- Left: CT. Right: PSMA PET, same axial level, [68Ga]Ga-PSMA-11 tracer
- acquired on Siemens Biograph 64-4R TruePoint
- PET matrix 168×168, 4.1 mm in-plane voxel size
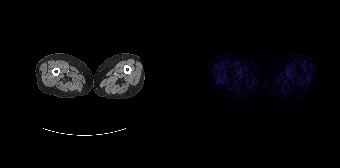
Findings: This slice has no annotated PSMA-avid lesion.